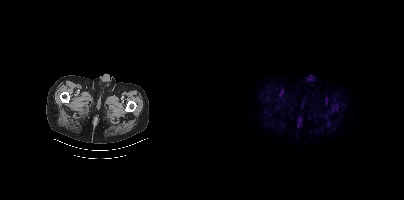
Negative for PSMA-avid disease on this slice.
modality: PSMA PET/CT | tracer: 18F-PSMA | view: axial | PET matrix: 200×200